- Left: CT. Right: PSMA PET, same axial level, 18F-PSMA tracer
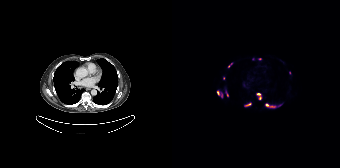
Findings: Coordinates are pixels of the whole 340×168 image, on the PET (right) panel. (showing 9 of 10 foci) PSMA-avid tumor lesion bounding boxes (x0, y0)-(x1, y1): (265, 103)-(281, 108) | (256, 93)-(261, 99) | (217, 90)-(222, 97) | (247, 102)-(251, 106) | (228, 63)-(232, 67) | (226, 91)-(228, 96). Small PSMA-avid foci (2 to 4 PET voxels across) near (center x, center y): (260, 58) | (223, 78) | (252, 58).